- Two-panel axial: CT | PSMA PET, [18F]PSMA-1007 tracer
- slice 2 of 435
- PET matrix 200×200, 4.1 mm in-plane voxel size
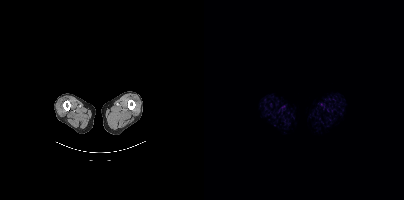
Findings: Negative for PSMA-avid disease on this slice.